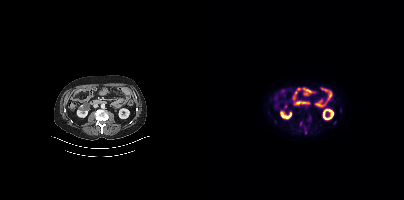
Findings: Coordinates are pixels of the whole 404×200 image, on the PET (right) panel. (showing 2 of 3 foci) Small PSMA-avid foci (2 to 4 PET voxels across) near (center x, center y): (305, 131) / (308, 126).
Technique: Paired axial CT (left) and PSMA PET (right), 18F tracer. slice position z = -1288 mm. PET matrix 200×200, 4.1 mm in-plane voxel size.